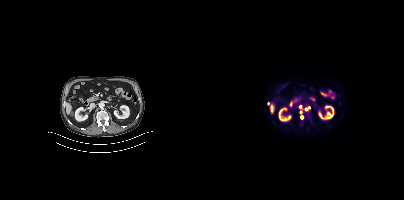
- Left: CT. Right: PSMA PET, same axial level, 18F-PSMA tracer
- acquired on Siemens Biograph mCT Flow 20
- slice position z = -1156 mm
- PET matrix 200×200, 4.1 mm in-plane voxel size
Findings: Coordinates are pixels of the whole 404×200 image, on the PET (right) panel. (showing 3 of 6 foci) Small PSMA-avid foci (2 to 4 PET voxels across) near (center x, center y): (302, 117) / (300, 111) / (300, 106).